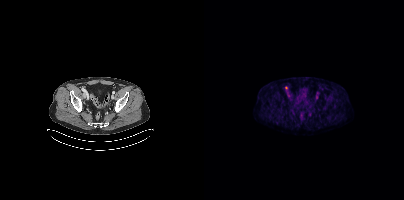
{"modality":"PSMA PET/CT","view":"axial","tracer":"[18F]PSMA-1007","image_size":[404,200],"boxes_on":"pet_panel","coord_format":"x0,y0,x1,y1","lesion_bboxes":[],"small_foci_centers":[[286,87]]}